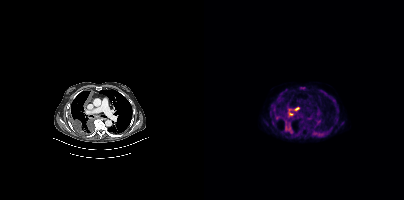
Coordinates are pixels of the whole 404×200 image, on the PET (right) panel. (showing 4 of 5 foci) PSMA-avid tumor lesion bounding boxes (x1, y1, x2, y2): x1=285 y1=122 x2=293 y2=133 | x1=288 y1=110 x2=293 y2=116 | x1=300 y1=87 x2=305 y2=89. Small PSMA-avid focus (2 to 4 PET voxels across) near (center x, center y): (297, 108).